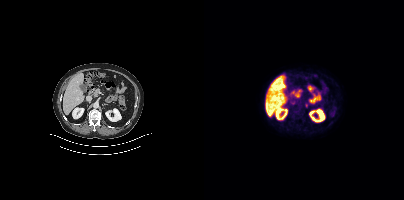
Coordinates are pixels of the whole 404×200 image, on the PET (right) panel. PSMA-avid tumor lesion bounding box (x0,y0,x1,y1): [305,103,308,107].